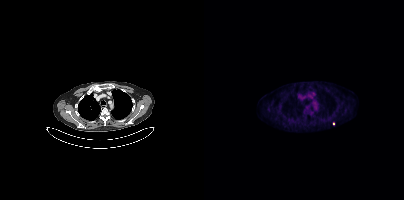
Technique: Two-panel axial: CT | PSMA PET, [18F]PSMA-1007 tracer. acquired on Siemens Biograph mCT Flow 20. slice 309 of 401.
Findings: Coordinates are pixels of the whole 404×200 image, on the PET (right) panel. Small PSMA-avid focus (2 to 4 PET voxels across) near (center x, center y): (333, 123).